Technique: Left: CT. Right: PSMA PET, same axial level, 18F tracer. slice 54 of 165. PET matrix 168×168, 4.1 mm in-plane voxel size.
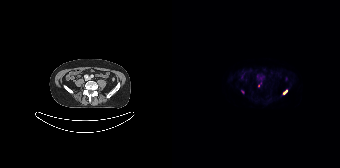
Findings: Coordinates are pixels of the whole 340×168 image, on the PET (right) panel. PSMA-avid tumor lesion bounding box (x1, y1, x2, y2): x1=283 y1=90 x2=287 y2=94.